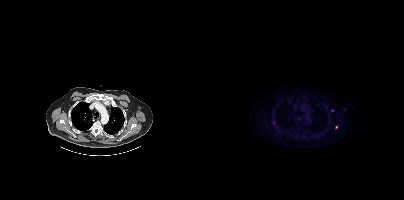
Findings: Coordinates are pixels of the whole 404×200 image, on the PET (right) panel. Small PSMA-avid foci (2 to 4 PET voxels across) near (center x, center y): (273, 123); (336, 127); (332, 110).
- Left: CT. Right: PSMA PET, same axial level, 18F tracer
- slice 349 of 435
- PET matrix 200×200, 4.1 mm in-plane voxel size